Two-panel axial: CT | PSMA PET, 18F tracer.
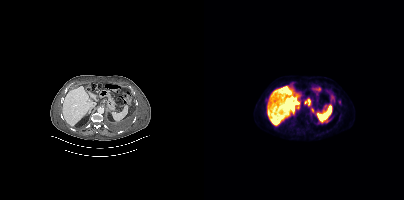
Coordinates are pixels of the whole 404×200 image, on the PET (right) panel. PSMA-avid tumor lesion bounding box (x1, y1, x2, y2): x1=304 y1=98 x2=310 y2=105. Small PSMA-avid focus (2 to 4 PET voxels across) near (center x, center y): (339, 102).